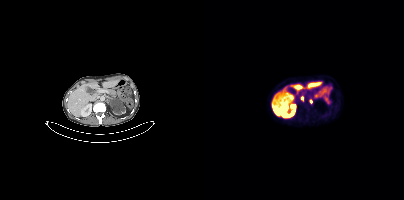
{"modality":"PSMA PET/CT","view":"axial","tracer":"[18F]PSMA-1007","image_size":[404,200],"boxes_on":"pet_panel","coord_format":"x0,y0,x1,y1","lesion_bboxes":[],"small_foci_centers":[[302,98],[310,101]]}